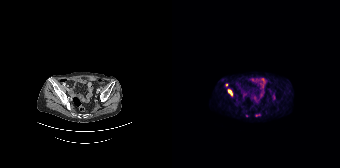
Two-panel axial: CT | PSMA PET, 68Ga tracer. PET matrix 168×168, 4.1 mm in-plane voxel size.
Coordinates are pixels of the whole 340×168 image, on the PET (right) panel. PSMA-avid tumor lesion bounding boxes:
| # | x0 | y0 | x1 | y1 |
|---|---|---|---|---|
| 1 | 228 | 89 | 232 | 95 |
Small PSMA-avid foci (2 to 4 PET voxels across) near (center x, center y): (257, 115); (226, 84).